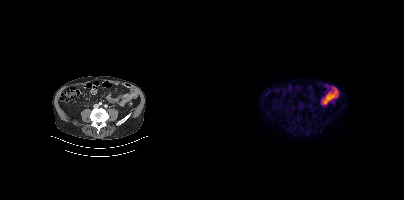
- Two-panel axial: CT | PSMA PET, 18F-PSMA tracer
- acquired on Siemens Biograph mCT Flow 20
- slice position z = -1378 mm
- PET matrix 200×200, 4.1 mm in-plane voxel size
Findings: No tumor lesions annotated on this slice.